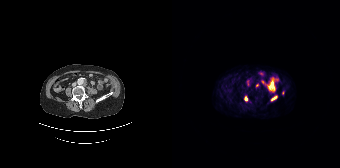
Coordinates are pixels of the whole 340×168 image, on the PET (right) panel. (showing 3 of 4 foci) PSMA-avid tumor lesion bounding boxes (x0, y0)-(x1, y1): (271, 95)-(277, 100) | (244, 96)-(247, 101). Small PSMA-avid focus (2 to 4 PET voxels across) near (center x, center y): (257, 85).